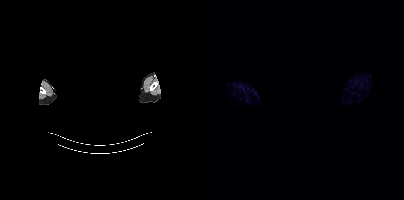
Any black rectangle over the head is a privacy mask, not anatomy. Paired axial CT (left) and PSMA PET (right), [68Ga]Ga-PSMA-11 tracer. Acquired on Siemens Biograph mCT Flow 20. Slice 440 of 450. PET matrix 200×200, 4.1 mm in-plane voxel size. No PSMA-avid tumor lesions on this slice.